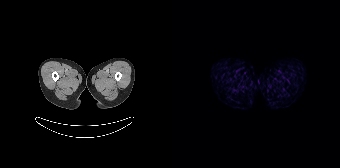
{"modality":"PSMA PET/CT","view":"axial","tracer":"68Ga-PSMA","image_size":[340,168],"boxes_on":"pet_panel","coord_format":"x0,y0,x1,y1","psma_avid_lesions":false}